A rectangular block over the head has been blanked out for de-identification. Two-panel axial: CT | PSMA PET, 18F-PSMA tracer. Acquired on Siemens Biograph mCT Flow 20. Slice 398 of 411. PET matrix 200×200, 4.1 mm in-plane voxel size.
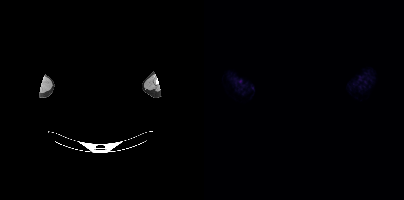
No tumor lesions annotated on this slice.